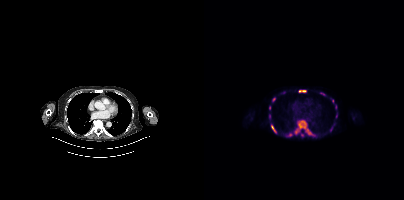
{"image_size":[404,200],"boxes_on":"pet_panel","coord_format":"x0,y0,x1,y1","partial":true,"lesion_bboxes":[[294,120,306,134],[270,123,276,133],[299,90,306,92],[307,129,310,134]],"small_foci_centers":[[273,99],[290,134],[281,93],[269,107],[302,135],[269,116],[332,101],[330,130],[336,114],[335,107],[286,135]],"modality":"PSMA PET/CT","view":"axial","tracer":"18F"}